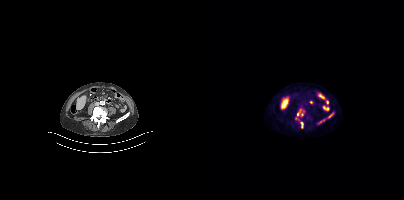
Two-panel axial: CT | PSMA PET, [18F]PSMA-1007 tracer. PET matrix 200×200, 4.1 mm in-plane voxel size.
Coordinates are pixels of the whole 404×200 image, on the PET (right) panel. PSMA-avid tumor lesion bounding boxes:
| # | x0 | y0 | x1 | y1 |
|---|---|---|---|---|
| 1 | 297 | 109 | 305 | 116 |
| 2 | 327 | 112 | 333 | 118 |
| 3 | 300 | 122 | 303 | 128 |
| 4 | 318 | 119 | 325 | 124 |
Small PSMA-avid focus (2 to 4 PET voxels across) near (center x, center y): (295, 118).